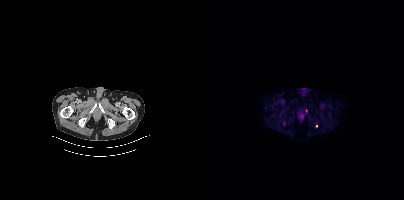
Left: CT. Right: PSMA PET, same axial level, 18F-PSMA tracer. Slice 50 of 413. PET matrix 200×200, 4.1 mm in-plane voxel size. Coordinates are pixels of the whole 404×200 image, on the PET (right) panel. Small PSMA-avid foci (2 to 4 PET voxels across) near (center x, center y): (316, 125) | (306, 110).